modality: PSMA PET/CT | tracer: [18F]PSMA-1007 | view: axial | PET matrix: 200×200
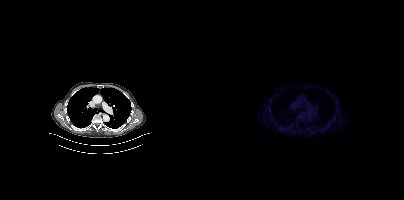
No PSMA-avid tumor lesions on this slice.